Technique: Paired axial CT (left) and PSMA PET (right), 18F-PSMA tracer. slice 218 of 423. PET matrix 200×200, 4.1 mm in-plane voxel size.
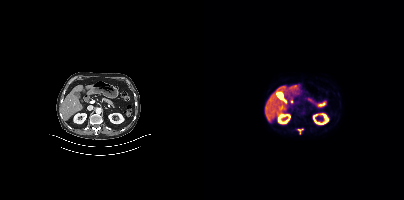
Findings: Coordinates are pixels of the whole 404×200 image, on the PET (right) panel. PSMA-avid tumor lesion bounding box (x1, y1, x2, y2): x1=298 y1=129 x2=303 y2=133.